Left: CT. Right: PSMA PET, same axial level, 18F tracer.
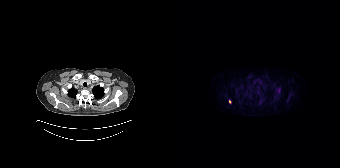
Coordinates are pixels of the whole 340×168 image, on the PET (right) panel. PSMA-avid tumor lesion bounding box (x0,y0,x1,y1): [229,99,231,103].